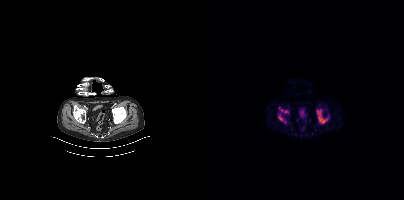
{"modality":"PSMA PET/CT","view":"axial","tracer":"18F","image_size":[404,200],"boxes_on":"pet_panel","coord_format":"x0,y0,x1,y1","lesion_bboxes":[[316,108,329,123],[278,107,289,123]]}